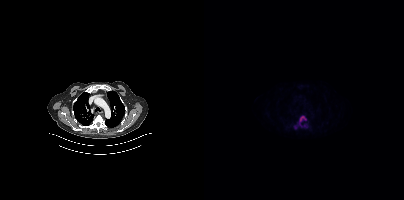
Technique: Two-panel axial: CT | PSMA PET, [18F]PSMA-1007 tracer. slice position z = -524 mm.
Findings: Coordinates are pixels of the whole 404×200 image, on the PET (right) panel. PSMA-avid tumor lesion bounding box (x1, y1, x2, y2): x1=294 y1=115 x2=307 y2=129.